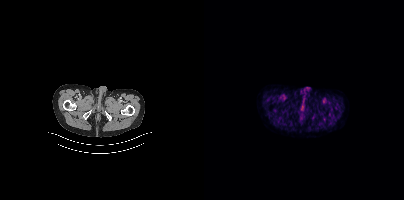
Negative for PSMA-avid disease on this slice.